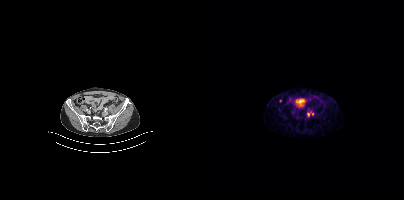
modality: PSMA PET/CT | tracer: 68Ga-PSMA | view: axial | PET matrix: 200×200
Coordinates are pixels of the whole 404×200 image, on the PET (right) panel. Small PSMA-avid foci (2 to 4 PET voxels across) near (center x, center y): (308, 114) / (312, 113).